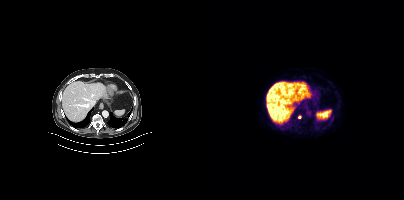
{"modality":"PSMA PET/CT","view":"axial","tracer":"18F","image_size":[404,200],"boxes_on":"pet_panel","coord_format":"x0,y0,x1,y1","lesion_bboxes":[],"small_foci_centers":[[299,117]]}